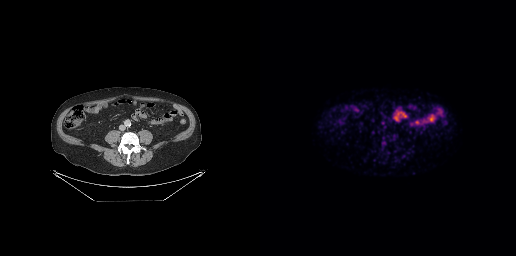
Findings: Only PSMA-avid lesion pieces thinner than 2 PET voxels on this slice (not listed).
Technique: Paired axial CT (left) and PSMA PET (right), 18F tracer. acquired on GE Discovery 690.